- Two-panel axial: CT | PSMA PET, 18F tracer
- acquired on Siemens Biograph mCT Flow 20
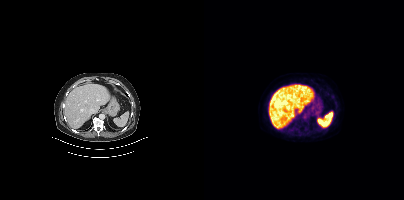
Findings: This slice has no annotated PSMA-avid lesion.